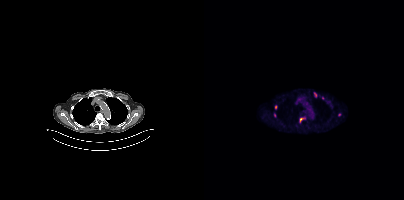
Coordinates are pixels of the whole 404×200 image, on the PET (right) panel. (showing 6 of 7 foci) PSMA-avid tumor lesion bounding boxes (x0,y0,x1,y1): [299,117,305,122]; [314,92,317,97]. Small PSMA-avid foci (2 to 4 PET voxels across) near (center x, center y): (275, 106); (322, 98); (274, 115); (339, 114).